Paired axial CT (left) and PSMA PET (right), 18F tracer. Slice position z = -332 mm. PET matrix 256×256, 2.7 mm in-plane voxel size.
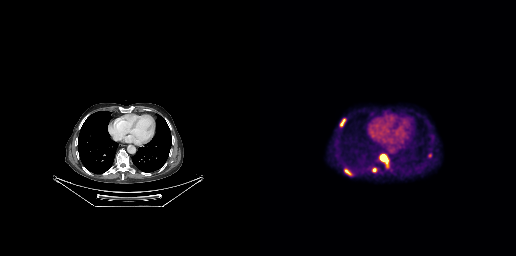
Coordinates are pixels of the whole 516×256 image, on the PET (right) panel. PSMA-avid tumor lesion bounding boxes:
| # | x0 | y0 | x1 | y1 |
|---|---|---|---|---|
| 1 | 339 | 118 | 346 | 127 |
| 2 | 380 | 155 | 386 | 160 |
| 3 | 344 | 168 | 350 | 174 |
| 4 | 373 | 167 | 377 | 172 |
| 5 | 428 | 153 | 432 | 157 |
Small PSMA-avid focus (2 to 4 PET voxels across) near (center x, center y): (351, 174).